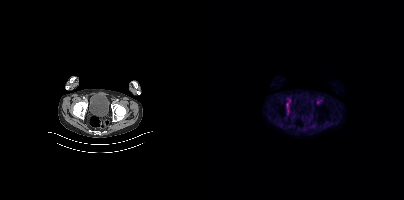
Left: CT. Right: PSMA PET, same axial level, 18F-PSMA tracer. Acquired on Siemens Biograph mCT Flow 20. PET matrix 200×200, 4.1 mm in-plane voxel size. No PSMA-avid tumor lesions on this slice.